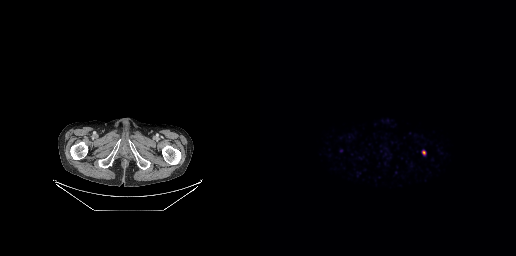
Paired axial CT (left) and PSMA PET (right), 68Ga-PSMA tracer. Coordinates are pixels of the whole 516×256 image, on the PET (right) panel. Small PSMA-avid focus (2 to 4 PET voxels across) near (center x, center y): (423, 152).